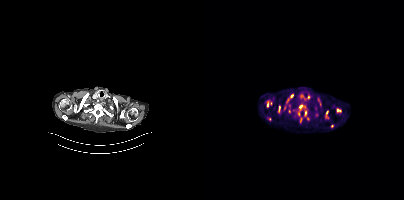
Two-panel axial: CT | PSMA PET, [18F]PSMA-1007 tracer. PET matrix 200×200, 4.1 mm in-plane voxel size.
Coordinates are pixels of the whole 404×200 image, on the PET (right) panel. PSMA-avid tumor lesion bounding boxes:
| # | x0 | y0 | x1 | y1 |
|---|---|---|---|---|
| 1 | 298 | 104 | 305 | 115 |
| 2 | 285 | 97 | 290 | 105 |
| 3 | 304 | 110 | 307 | 116 |
| 4 | 300 | 118 | 301 | 122 |
Small PSMA-avid foci (2 to 4 PET voxels across) near (center x, center y): (308, 97); (269, 119); (291, 96); (307, 118).